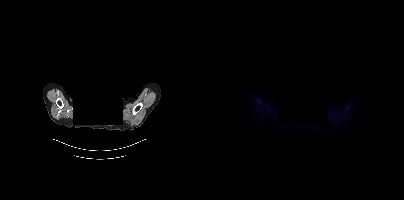
Findings: No PSMA-avid tumor lesions on this slice.
Technique: Two-panel axial: CT | PSMA PET, 18F-PSMA tracer.
Note: A rectangular block over the head has been blanked out for de-identification.